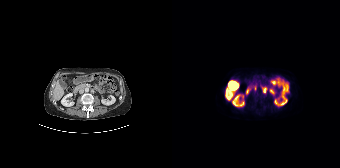
Left: CT. Right: PSMA PET, same axial level, [18F]PSMA-1007 tracer. Acquired on Siemens Biograph 64-4R TruePoint. Slice position z = -988 mm. PET matrix 168×168, 4.1 mm in-plane voxel size.
Coordinates are pixels of the whole 340×168 image, on the PET (right) panel. PSMA-avid tumor lesion bounding boxes:
| # | x0 | y0 | x1 | y1 |
|---|---|---|---|---|
| 1 | 263 | 88 | 266 | 92 |